Two-panel axial: CT | PSMA PET, 18F tracer. PET matrix 200×200, 4.1 mm in-plane voxel size.
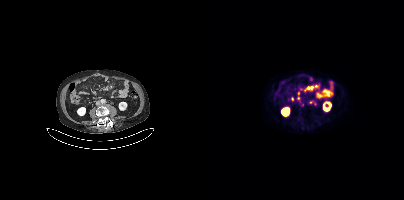
Coordinates are pixels of the whole 404×200 image, on the PET (right) panel. (showing 5 of 8 foci) PSMA-avid tumor lesion bounding box (x1, y1, x2, y2): x1=307 y1=86 x2=313 y2=89. Small PSMA-avid foci (2 to 4 PET voxels across) near (center x, center y): (310, 102); (302, 105); (297, 92); (292, 98).